Paired axial CT (left) and PSMA PET (right), [18F]PSMA-1007 tracer. Acquired on GE Discovery 690.
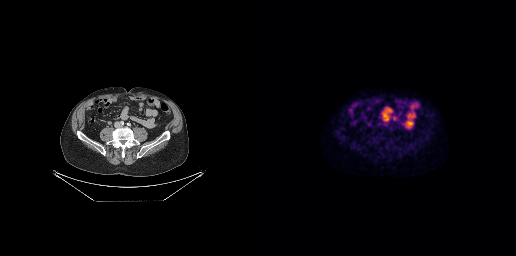
Coordinates are pixels of the whole 516×256 image, on the PET (right) panel. Small PSMA-avid focus (2 to 4 PET voxels across) near (center x, center y): (390, 128).